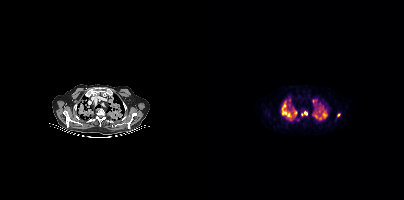
Technique: Left: CT. Right: PSMA PET, same axial level, 18F-PSMA tracer. slice position z = -451 mm.
Findings: Coordinates are pixels of the whole 404×200 image, on the PET (right) panel. PSMA-avid tumor lesion bounding boxes (x0, y0)-(x1, y1): (282, 101)-(291, 117); (322, 111)-(327, 118); (312, 99)-(317, 104); (313, 112)-(317, 118); (301, 111)-(307, 115); (319, 106)-(323, 109). Small PSMA-avid foci (2 to 4 PET voxels across) near (center x, center y): (295, 112); (320, 118); (289, 105); (338, 115); (319, 111).